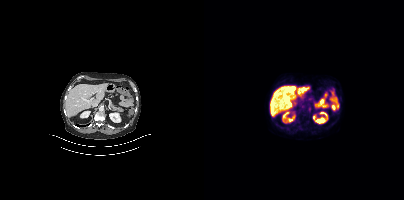
{"modality":"PSMA PET/CT","view":"axial","tracer":"[18F]PSMA-1007","image_size":[404,200],"boxes_on":"pet_panel","coord_format":"x0,y0,x1,y1","psma_avid_lesions":false}